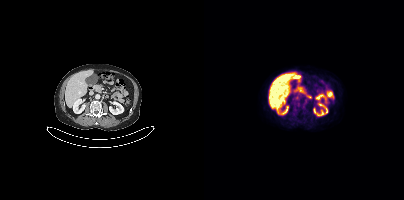
- Left: CT. Right: PSMA PET, same axial level, 18F-PSMA tracer
Findings: No tumor lesions annotated on this slice.